Left: CT. Right: PSMA PET, same axial level, 18F tracer. Slice position z = -1244 mm. PET matrix 200×200, 4.1 mm in-plane voxel size.
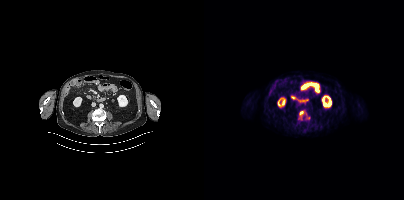
Coordinates are pixels of the whole 404×200 image, on the PET (right) panel. Small PSMA-avid focus (2 to 4 PET voxels across) near (center x, center y): (301, 112).